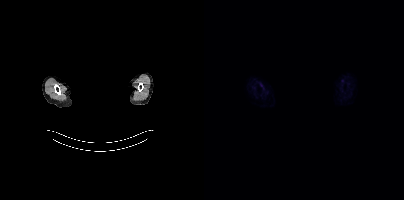
{"modality":"PSMA PET/CT","view":"axial","tracer":"18F","image_size":[404,200],"boxes_on":"pet_panel","coord_format":"x0,y0,x1,y1","de-identification":"head region blacked out before release","psma_avid_lesions":false}